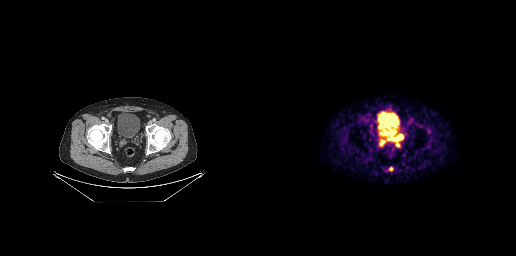
Two-panel axial: CT | PSMA PET, 68Ga tracer. Acquired on GE Discovery 690. Slice position z = -825 mm. Coordinates are pixels of the whole 516×256 image, on the PET (right) panel. PSMA-avid tumor lesion bounding boxes (x0, y0)-(x1, y1): (389, 134)-(403, 147) / (379, 139)-(385, 146).